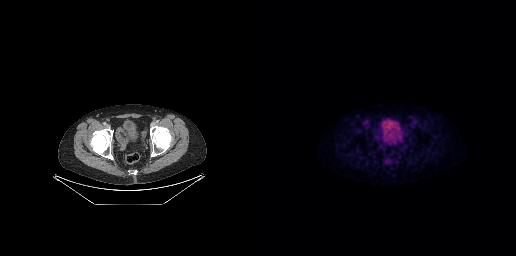
Technique: Left: CT. Right: PSMA PET, same axial level, 18F tracer. acquired on GE Discovery 690.
Findings: This slice has no annotated PSMA-avid lesion.